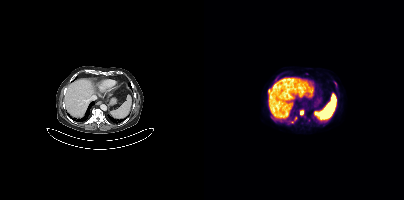
Findings: Coordinates are pixels of the whole 404×200 image, on the PET (right) panel. (showing 4 of 7 foci) PSMA-avid tumor lesion bounding boxes (x0,y0,x1,y1): [300,110,303,114], [334,81,336,87], [268,90,269,95]. Small PSMA-avid focus (2 to 4 PET voxels across) near (center x, center y): (276, 80).
- Two-panel axial: CT | PSMA PET, 18F tracer
- acquired on Siemens Biograph mCT Flow 20
- PET matrix 200×200, 4.1 mm in-plane voxel size